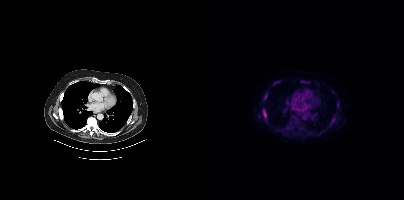
Two-panel axial: CT | PSMA PET, 18F-PSMA tracer. Coordinates are pixels of the whole 404×200 image, on the PET (right) panel. Small PSMA-avid foci (2 to 4 PET voxels across) near (center x, center y): (266, 94) | (264, 114).